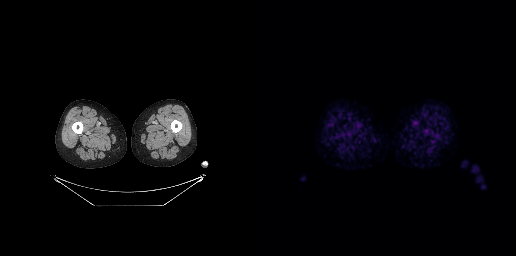
Paired axial CT (left) and PSMA PET (right), 18F-PSMA tracer. PET matrix 256×256, 2.7 mm in-plane voxel size. No tumor lesions annotated on this slice.